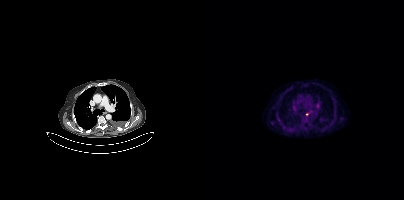
Coordinates are pixels of the whole 404×200 image, on the PET (right) panel. Small PSMA-avid focus (2 to 4 PET voxels across) near (center x, center y): (306, 114). Left: CT. Right: PSMA PET, same axial level, 18F-PSMA tracer. PET matrix 200×200, 4.1 mm in-plane voxel size.